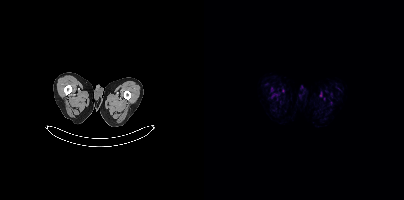
This slice has no annotated PSMA-avid lesion.